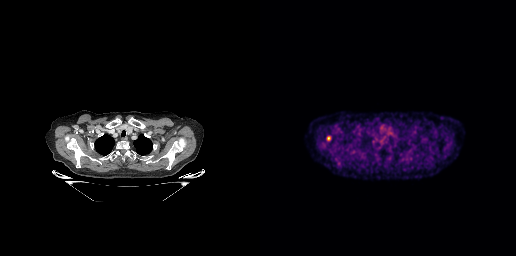
Only PSMA-avid lesion pieces thinner than 2 PET voxels on this slice (not listed). Left: CT. Right: PSMA PET, same axial level, [18F]PSMA-1007 tracer. Slice 222 of 263.